Paired axial CT (left) and PSMA PET (right), 18F tracer. Acquired on Siemens Biograph mCT Flow 20.
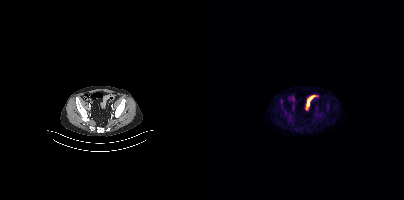
This slice has no annotated PSMA-avid lesion.